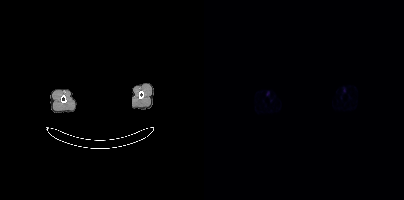
{"image_size":[404,200],"boxes_on":"pet_panel","coord_format":"x0,y0,x1,y1","psma_avid_lesions":false,"modality":"PSMA PET/CT","view":"axial","tracer":"68Ga","de-identification":"face masked with black rectangle"}